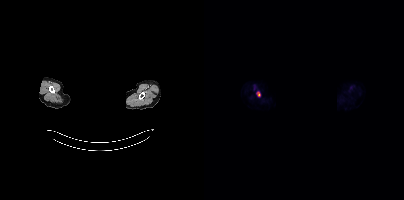
modality: PSMA PET/CT | tracer: [18F]PSMA-1007 | view: axial | PET matrix: 200×200 | deidentification: head region blacked out before release
Coordinates are pixels of the whole 404×200 image, on the PET (right) panel. PSMA-avid tumor lesion bounding box (x0,y0,x1,y1): [257,92,260,96].